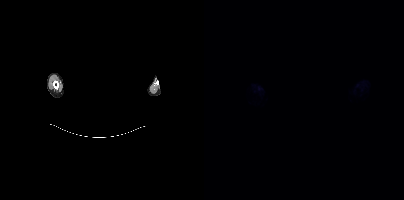
{"image_size":[404,200],"boxes_on":"pet_panel","coord_format":"x0,y0,x1,y1","psma_avid_lesions":false,"modality":"PSMA PET/CT","view":"axial","tracer":"18F-PSMA","deidentification":"head region blanked (face removed)"}